Technique: Paired axial CT (left) and PSMA PET (right), 18F tracer. acquired on Siemens Biograph mCT Flow 20.
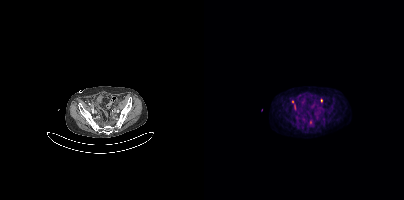
Findings: Coordinates are pixels of the whole 404×200 image, on the PET (right) panel. PSMA-avid tumor lesion bounding box (x1, y1, x2, y2): x1=292 y1=100 x2=295 y2=109. Small PSMA-avid foci (2 to 4 PET voxels across) near (center x, center y): (310, 122) / (321, 100).